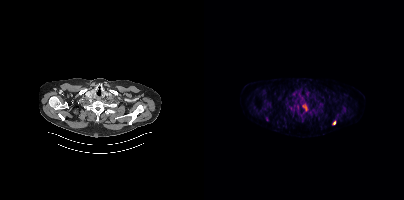
- Left: CT. Right: PSMA PET, same axial level, 18F tracer
- acquired on Siemens Biograph mCT Flow 20
- PET matrix 200×200, 4.1 mm in-plane voxel size
Findings: Coordinates are pixels of the whole 404×200 image, on the PET (right) panel. PSMA-avid tumor lesion bounding boxes (x1, y1, x2, y2): x1=285 y1=103 x2=297 y2=112 | x1=300 y1=97 x2=304 y2=102 | x1=342 y1=108 x2=346 y2=112 | x1=320 y1=107 x2=323 y2=112. Small PSMA-avid foci (2 to 4 PET voxels across) near (center x, center y): (334, 122) | (304, 107).